Technique: Left: CT. Right: PSMA PET, same axial level, 68Ga tracer. slice 67 of 195. PET matrix 168×168, 4.1 mm in-plane voxel size.
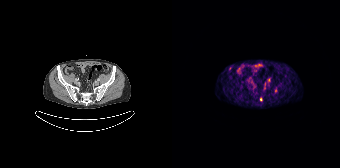
Findings: Coordinates are pixels of the whole 340×168 image, on the PET (right) panel. Small PSMA-avid focus (2 to 4 PET voxels across) near (center x, center y): (260, 98).